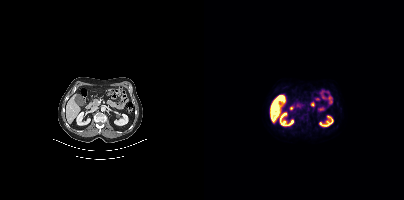
Negative for PSMA-avid disease on this slice. Two-panel axial: CT | PSMA PET, 18F tracer. Acquired on Siemens Biograph mCT Flow 20. Slice 193 of 405.